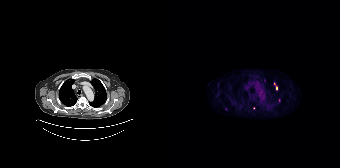
{"modality":"PSMA PET/CT","view":"axial","tracer":"18F","image_size":[340,168],"boxes_on":"pet_panel","coord_format":"x0,y0,x1,y1","partial":true,"lesion_bboxes":[[276,86,277,90]],"small_foci_centers":[[274,83]]}